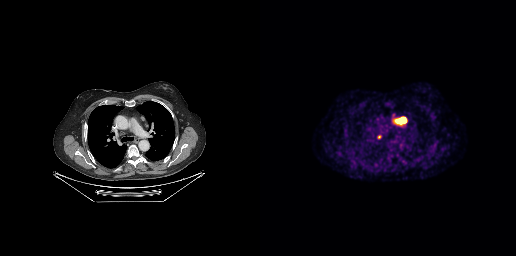
Technique: Left: CT. Right: PSMA PET, same axial level, 18F-PSMA tracer. acquired on GE Discovery 690. PET matrix 256×256, 2.7 mm in-plane voxel size.
Findings: Coordinates are pixels of the whole 516×256 image, on the PET (right) panel. PSMA-avid tumor lesion bounding boxes (x0, y0)-(x1, y1): (395, 117)-(406, 123) | (377, 135)-(381, 138). Small PSMA-avid focus (2 to 4 PET voxels across) near (center x, center y): (393, 115).